Two-panel axial: CT | PSMA PET, [18F]PSMA-1007 tracer.
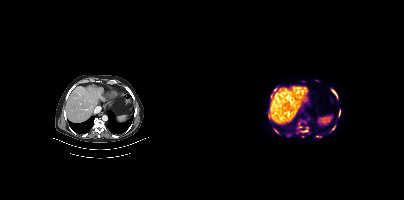
Coordinates are pixels of the whole 404×200 image, on the PET (right) panel. (showing 5 of 10 foci) PSMA-avid tumor lesion bounding boxes (x0, y0)-(x1, y1): (332, 90)-(337, 97) / (302, 130)-(307, 131) / (332, 126)-(335, 130). Small PSMA-avid foci (2 to 4 PET voxels across) near (center x, center y): (275, 89) / (274, 129).